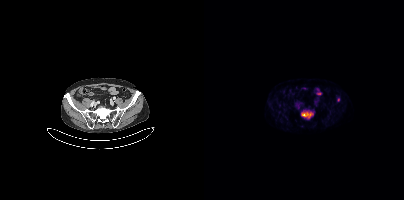
Two-panel axial: CT | PSMA PET, 18F tracer. Acquired on Siemens Biograph mCT Flow 20. Slice position z = -932 mm. PET matrix 200×200, 4.1 mm in-plane voxel size. Coordinates are pixels of the whole 404×200 image, on the PET (right) panel. PSMA-avid tumor lesion bounding box (x1, y1, x2, y2): x1=301 y1=111 x2=313 y2=118. Small PSMA-avid focus (2 to 4 PET voxels across) near (center x, center y): (338, 99).